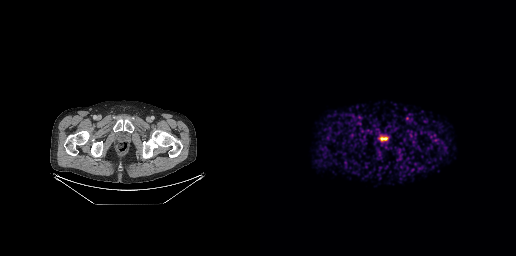
- Paired axial CT (left) and PSMA PET (right), [68Ga]Ga-PSMA-11 tracer
- acquired on GE Discovery 690
- slice 42 of 263
Findings: This slice has no annotated PSMA-avid lesion.